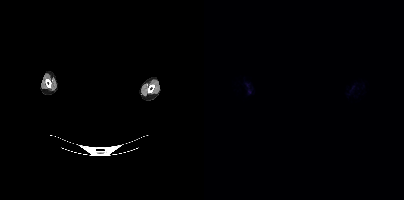
{"image_size":[404,200],"boxes_on":"pet_panel","coord_format":"x0,y0,x1,y1","psma_avid_lesions":false,"modality":"PSMA PET/CT","view":"axial","tracer":"[18F]PSMA-1007","de-identification":"facial region redacted"}